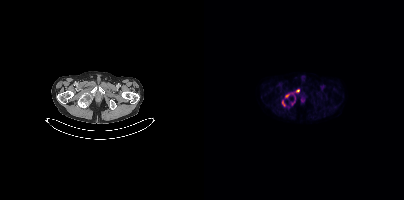
Paired axial CT (left) and PSMA PET (right), [18F]PSMA-1007 tracer. Slice position z = -1490 mm.
Coordinates are pixels of the whole 404×200 image, on the PET (right) panel. PSMA-avid tumor lesion bounding boxes:
| # | x0 | y0 | x1 | y1 |
|---|---|---|---|---|
| 1 | 285 | 89 | 299 | 105 |
| 2 | 282 | 101 | 285 | 105 |